Paired axial CT (left) and PSMA PET (right), 18F-PSMA tracer. Slice 35 of 423. PET matrix 200×200, 4.1 mm in-plane voxel size.
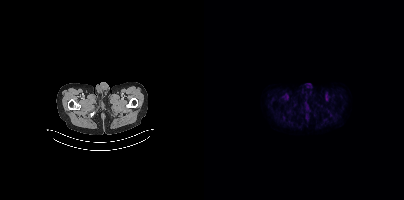
No PSMA-avid tumor lesions on this slice.